Two-panel axial: CT | PSMA PET, 18F-PSMA tracer. Acquired on Siemens Biograph mCT Flow 20.
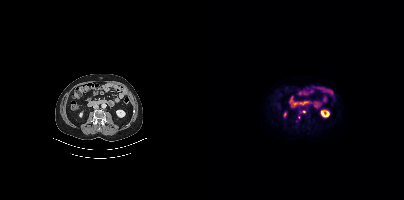
Coordinates are pixels of the whole 404×200 image, on the PET (right) panel. (showing 1 of 2 foci) Small PSMA-avid focus (2 to 4 PET voxels across) near (center x, center y): (304, 111).